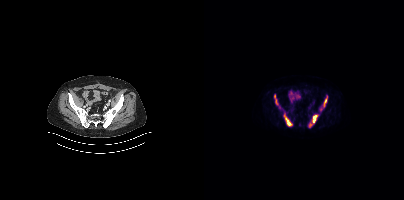
modality: PSMA PET/CT | tracer: 18F-PSMA | view: axial | PET matrix: 200×200
Coordinates are pixels of the whole 404×200 image, on the PET (right) panel. PSMA-avid tumor lesion bounding boxes (x1, y1, x2, y2): x1=284 y1=114 x2=292 y2=126 / x1=313 y1=115 x2=317 y2=122 / x1=323 y1=96 x2=327 y2=106 / x1=274 y1=94 x2=278 y2=104 / x1=309 y1=123 x2=312 y2=127.